Technique: Left: CT. Right: PSMA PET, same axial level, 18F tracer. slice position z = -785 mm. PET matrix 256×256, 2.7 mm in-plane voxel size.
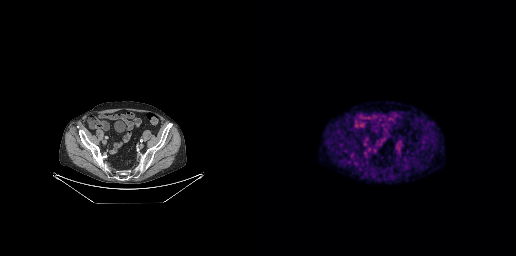
Findings: Negative for PSMA-avid disease on this slice.